modality: PSMA PET/CT | tracer: [18F]PSMA-1007 | view: axial | PET matrix: 200×200
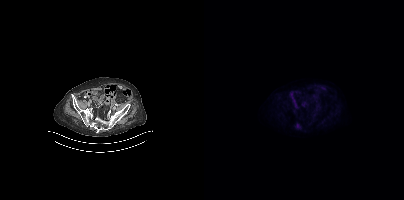
Coordinates are pixels of the whole 404×200 image, on the PET (right) panel. Small PSMA-avid focus (2 to 4 PET voxels across) near (center x, center y): (297, 125).